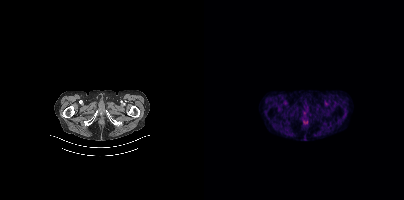
No PSMA-avid tumor lesions on this slice.